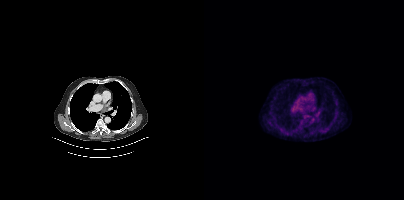
This slice has no annotated PSMA-avid lesion.
modality: PSMA PET/CT | tracer: 18F | view: axial | PET matrix: 200×200